A rectangular block over the head has been blanked out for de-identification.
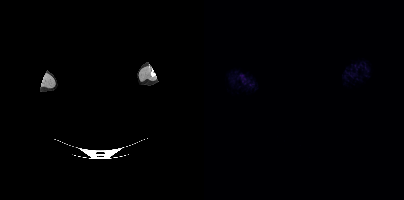
Negative for PSMA-avid disease on this slice.